Two-panel axial: CT | PSMA PET, 18F tracer. Acquired on Siemens Biograph mCT Flow 20. Slice 283 of 413. PET matrix 200×200, 4.1 mm in-plane voxel size.
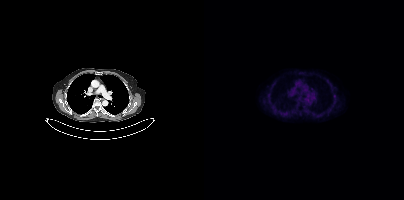
Only PSMA-avid lesion pieces thinner than 2 PET voxels on this slice (not listed).